- Left: CT. Right: PSMA PET, same axial level, 18F tracer
- slice 117 of 429
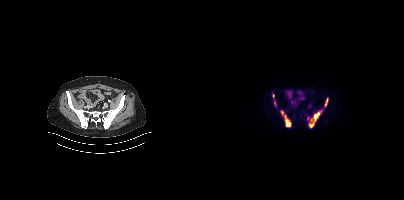
Findings: Coordinates are pixels of the whole 404×200 image, on the PET (right) panel. (showing 5 of 6 foci) PSMA-avid tumor lesion bounding boxes (x0, y0)-(x1, y1): (281, 111)-(291, 126) / (309, 114)-(318, 127) / (325, 98)-(327, 106) / (274, 102)-(276, 106). Small PSMA-avid focus (2 to 4 PET voxels across) near (center x, center y): (273, 95).